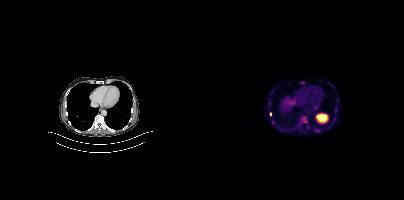
Coordinates are pixels of the whole 404×200 image, on the PET (right) panel. PSMA-avid tumor lesion bounding boxes (x1, y1, x2, y2): x1=300 y1=117 x2=306 y2=123; x1=300 y1=82 x2=304 y2=84. Small PSMA-avid foci (2 to 4 PET voxels across) near (center x, center y): (269, 103); (335, 109); (270, 113); (271, 92).